Technique: Two-panel axial: CT | PSMA PET, 18F-PSMA tracer. acquired on Siemens Biograph mCT Flow 20. slice position z = -408 mm.
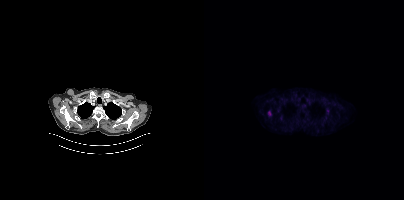
Findings: Coordinates are pixels of the whole 404×200 image, on the PET (right) panel. Small PSMA-avid focus (2 to 4 PET voxels across) near (center x, center y): (269, 113).